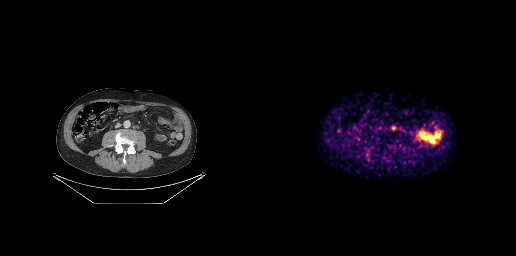
- Left: CT. Right: PSMA PET, same axial level, [68Ga]Ga-PSMA-11 tracer
Findings: Coordinates are pixels of the whole 516×256 image, on the PET (right) panel. PSMA-avid tumor lesion bounding box (x0,y0,x1,y1): [390,125,397,130].